A rectangular block over the head has been blanked out for de-identification.
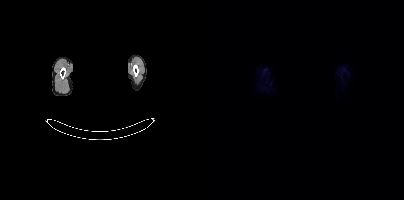
Negative for PSMA-avid disease on this slice.